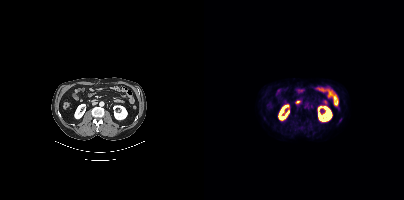
This slice has no annotated PSMA-avid lesion.